modality: PSMA PET/CT | tracer: 68Ga | view: axial
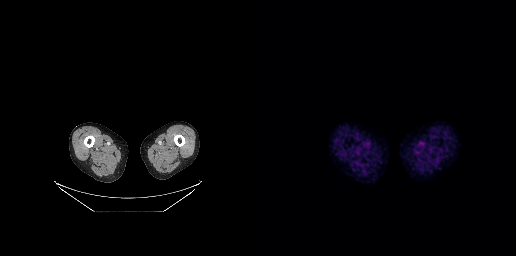
This slice has no annotated PSMA-avid lesion.